Technique: Two-panel axial: CT | PSMA PET, [68Ga]Ga-PSMA-11 tracer. acquired on Siemens Biograph mCT Flow 20. slice position z = -761 mm.
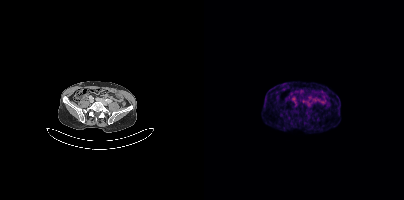
Findings: This slice has no annotated PSMA-avid lesion.